Technique: Two-panel axial: CT | PSMA PET, [18F]PSMA-1007 tracer. PET matrix 200×200, 4.1 mm in-plane voxel size.
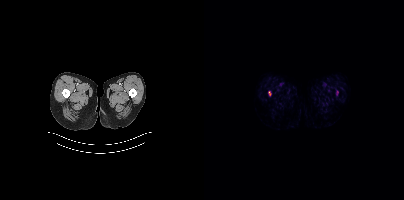
Findings: Coordinates are pixels of the whole 404×200 image, on the PET (right) panel. Small PSMA-avid focus (2 to 4 PET voxels across) near (center x, center y): (269, 93).